modality: PSMA PET/CT | tracer: [18F]PSMA-1007 | view: axial | PET matrix: 200×200
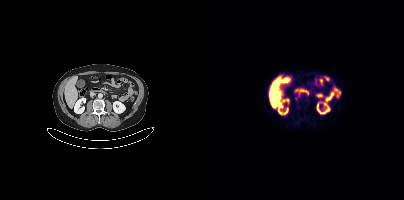
Coordinates are pixels of the whole 404×200 image, on the PET (right) panel. PSMA-avid tumor lesion bounding box (x0,y0,x1,y1): [295,94,300,99]. Small PSMA-avid focus (2 to 4 PET voxels across) near (center x, center y): (308, 94).